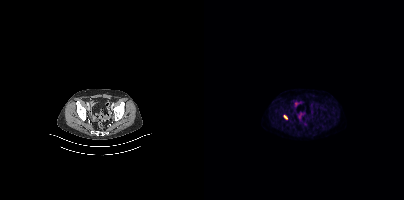
{"modality":"PSMA PET/CT","view":"axial","tracer":"18F","image_size":[404,200],"boxes_on":"pet_panel","coord_format":"x0,y0,x1,y1","lesion_bboxes":[[283,115,287,119]]}